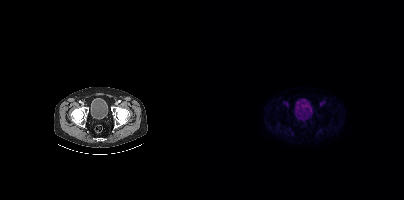
Findings: No tumor lesions annotated on this slice.
- Paired axial CT (left) and PSMA PET (right), 18F-PSMA tracer